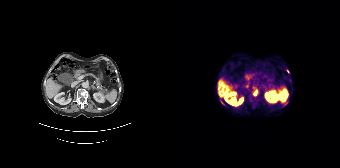
Coordinates are pixels of the whole 340×168 image, on the PET (right) panel. PSMA-avid tumor lesion bounding box (x0,y0,x1,y1): [253,90,258,96]. Small PSMA-avid foci (2 to 4 PET voxels across) near (center x, center y): (286, 102), (223, 103), (287, 71).